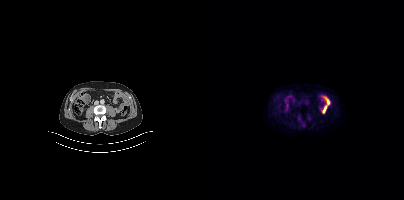
Findings: No PSMA-avid tumor lesions on this slice.
- Two-panel axial: CT | PSMA PET, 18F tracer